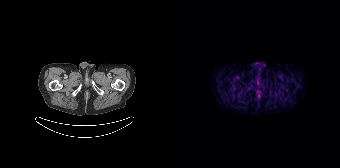
Paired axial CT (left) and PSMA PET (right), 68Ga-PSMA tracer. No tumor lesions annotated on this slice.